Two-panel axial: CT | PSMA PET, 18F-PSMA tracer.
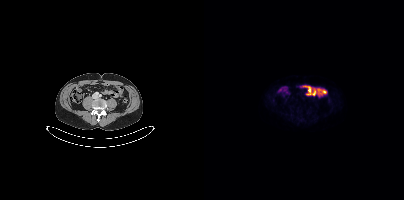
This slice has no annotated PSMA-avid lesion.